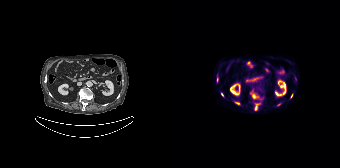
Coordinates are pixels of the whole 340×168 image, on the PET (right) panel. PSMA-avid tumor lesion bounding boxes (x0, y0)-(x1, y1): (250, 93)-(258, 98); (255, 103)-(259, 110); (235, 102)-(239, 104); (290, 94)-(292, 98); (217, 78)-(218, 82). Small PSMA-avid foci (2 to 4 PET voxels across) near (center x, center y): (221, 93); (278, 104).